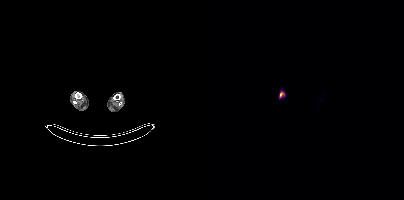
modality: PSMA PET/CT | tracer: 18F | view: axial | PET matrix: 200×200
Coordinates are pixels of the whole 404×200 image, on the PET (right) panel. PSMA-avid tumor lesion bounding box (x0,y0,x1,y1): [279,91,284,97].